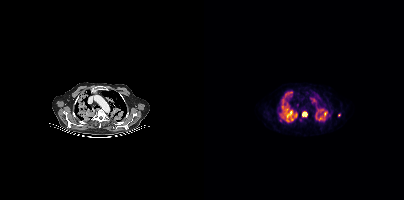
- Left: CT. Right: PSMA PET, same axial level, 18F-PSMA tracer
- acquired on Siemens Biograph mCT Flow 20
- PET matrix 200×200, 4.1 mm in-plane voxel size
Findings: Coordinates are pixels of the whole 404×200 image, on the PET (right) panel. (showing 9 of 10 foci) PSMA-avid tumor lesion bounding boxes (x1, y1, x2, y2): x1=280 y1=106 x2=293 y2=121 / x1=315 y1=108 x2=326 y2=120 / x1=284 y1=91 x2=292 y2=98 / x1=302 y1=111 x2=307 y2=116 / x1=310 y1=98 x2=316 y2=102 / x1=281 y1=98 x2=285 y2=102 / x1=286 y1=103 x2=289 y2=107 / x1=294 y1=113 x2=296 y2=117. Small PSMA-avid focus (2 to 4 PET voxels across) near (center x, center y): (297, 104).